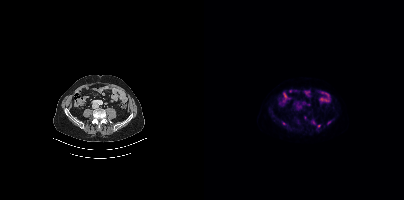
Technique: Paired axial CT (left) and PSMA PET (right), 18F tracer. acquired on Siemens Biograph mCT Flow 20.
Findings: Coordinates are pixels of the whole 404×200 image, on the PET (right) panel. Small PSMA-avid focus (2 to 4 PET voxels across) near (center x, center y): (318, 125).